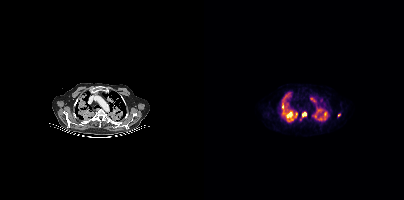
{"modality":"PSMA PET/CT","view":"axial","tracer":"[18F]PSMA-1007","image_size":[404,200],"boxes_on":"pet_panel","coord_format":"x0,y0,x1,y1","partial":true,"lesion_bboxes":[[281,103,293,121],[318,108,326,120],[284,92,291,98],[310,97,316,102],[302,112,306,117],[313,112,317,118],[285,103,288,107],[294,112,297,117]],"small_foci_centers":[[283,100]]}